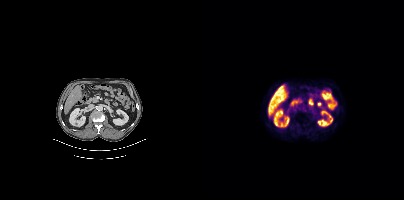
Technique: Left: CT. Right: PSMA PET, same axial level, 18F-PSMA tracer. acquired on Siemens Biograph mCT Flow 20.
Findings: No PSMA-avid tumor lesions on this slice.